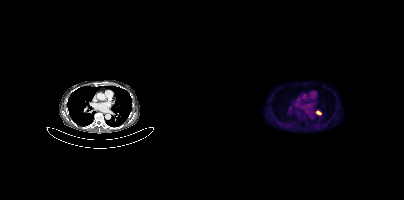
{"image_size":[404,200],"boxes_on":"pet_panel","coord_format":"x0,y0,x1,y1","lesion_bboxes":[[316,111,321,114]],"modality":"PSMA PET/CT","view":"axial","tracer":"18F"}